Paired axial CT (left) and PSMA PET (right), 18F-PSMA tracer. Acquired on Siemens Biograph mCT Flow 20. Slice 154 of 403.
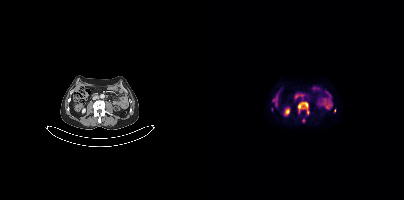
Coordinates are pixels of the whole 404×200 image, on the PET (right) panel. PSMA-avid tumor lesion bounding box (x0,y0,x1,y1): [297,101,309,114]. Small PSMA-avid foci (2 to 4 PET voxels across) near (center x, center y): (334, 110) (303, 120).